Technique: Paired axial CT (left) and PSMA PET (right), 18F-PSMA tracer.
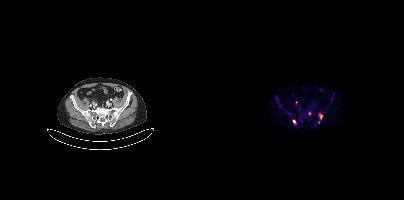
Findings: Coordinates are pixels of the whole 404×200 image, on the PET (right) panel. (showing 3 of 6 foci) PSMA-avid tumor lesion bounding box (x0,y0,x1,y1): [319,114,322,119]. Small PSMA-avid foci (2 to 4 PET voxels across) near (center x, center y): (280, 105) (293, 120).